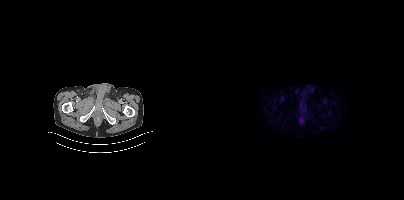
No PSMA-avid tumor lesions on this slice.
modality: PSMA PET/CT | tracer: 18F-PSMA | view: axial | PET matrix: 200×200